modality: PSMA PET/CT | tracer: 18F | view: axial | PET matrix: 200×200
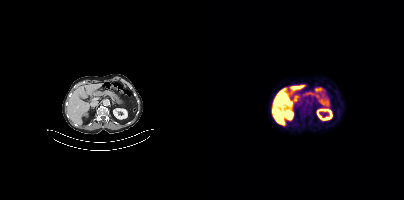
Negative for PSMA-avid disease on this slice.